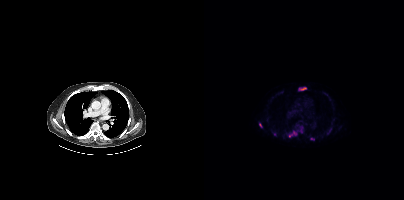
{"modality":"PSMA PET/CT","view":"axial","tracer":"[18F]PSMA-1007","image_size":[404,200],"boxes_on":"pet_panel","coord_format":"x0,y0,x1,y1","partial":true,"lesion_bboxes":[[299,87,306,90],[259,123,262,127],[310,138,314,140]],"small_foci_centers":[[290,135],[274,134]]}